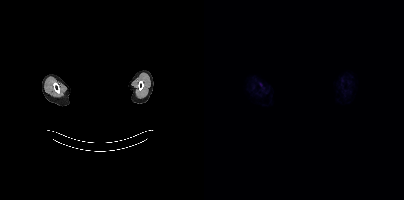
Paired axial CT (left) and PSMA PET (right), 18F-PSMA tracer. Acquired on Siemens Biograph mCT Flow 20. Slice position z = -269 mm. De-identified by setting a box covering the face to black before release. No PSMA-avid tumor lesions on this slice.